- Paired axial CT (left) and PSMA PET (right), [18F]PSMA-1007 tracer
- slice position z = -1060 mm
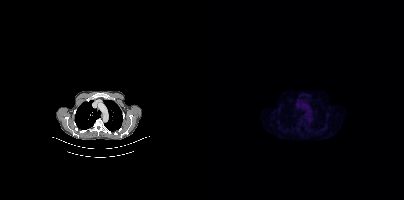
Findings: Negative for PSMA-avid disease on this slice.